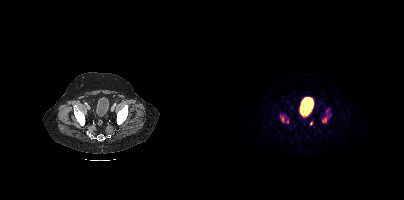
Coordinates are pixels of the whole 404×200 image, on the PET (right) panel. (showing 4 of 5 foci) PSMA-avid tumor lesion bounding boxes (x1, y1, x2, y2): x1=321 y1=107 x2=331 y2=123 / x1=282 y1=117 x2=283 y2=121. Small PSMA-avid foci (2 to 4 PET voxels across) near (center x, center y): (311, 123) / (287, 121).
modality: PSMA PET/CT | tracer: [68Ga]Ga-PSMA-11 | view: axial